Paired axial CT (left) and PSMA PET (right), 18F tracer. Acquired on Siemens Biograph mCT Flow 20.
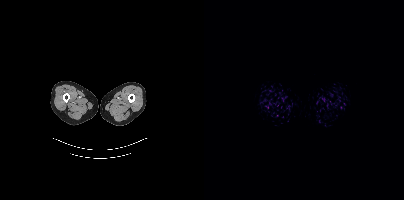
No tumor lesions annotated on this slice.